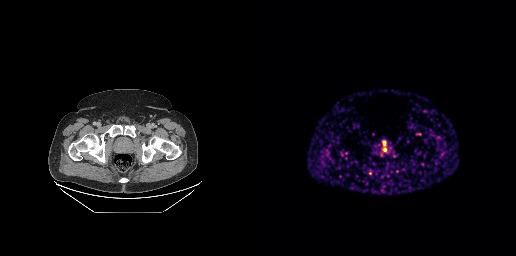
Technique: Two-panel axial: CT | PSMA PET, 68Ga-PSMA tracer. acquired on GE Discovery 690. PET matrix 256×256, 2.7 mm in-plane voxel size.
Findings: Coordinates are pixels of the whole 516×256 image, on the PET (right) panel. PSMA-avid tumor lesion bounding box (x0, y0)-(x1, y1): (384, 145)-(386, 150).